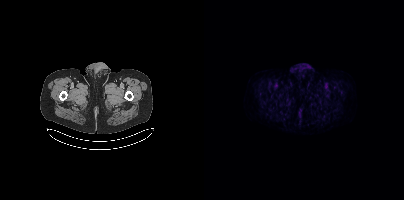
No PSMA-avid tumor lesions on this slice.
modality: PSMA PET/CT | tracer: 18F | view: axial | PET matrix: 200×200